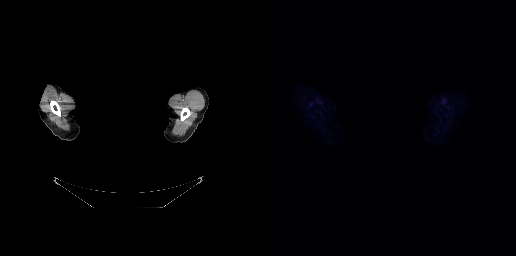
modality: PSMA PET/CT | tracer: 18F | view: axial | de-identification: face masked with black rectangle
This slice has no annotated PSMA-avid lesion.